modality: PSMA PET/CT | tracer: [18F]PSMA-1007 | view: axial
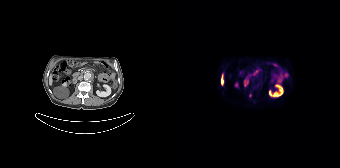
Coordinates are pixels of the whole 340×168 image, on the PET (right) panel. PSMA-avid tumor lesion bounding box (x0, y0)-(x1, y1): (249, 93)-(251, 97).